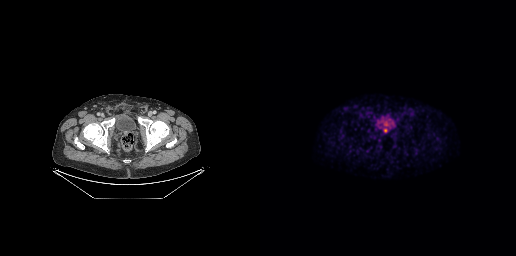
Left: CT. Right: PSMA PET, same axial level, 18F tracer. Slice 93 of 299. PET matrix 256×256, 2.7 mm in-plane voxel size. Coordinates are pixels of the whole 516×256 image, on the PET (right) panel. PSMA-avid tumor lesion bounding box (x0, y0)-(x1, y1): (383, 129)-(387, 132).